Two-panel axial: CT | PSMA PET, [18F]PSMA-1007 tracer.
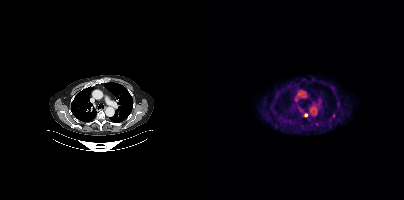
Coordinates are pixels of the whole 404×200 image, on the PET (right) panel. Small PSMA-avid foci (2 to 4 PET voxels across) near (center x, center y): (305, 115); (333, 115).